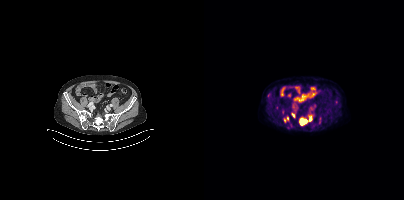
Findings: Coordinates are pixels of the whole 404×200 image, on the PET (right) panel. (showing 5 of 8 foci) PSMA-avid tumor lesion bounding boxes (x1, y1, x2, y2): x1=300 y1=117 x2=312 y2=125 / x1=292 y1=113 x2=294 y2=117. Small PSMA-avid foci (2 to 4 PET voxels across) near (center x, center y): (287, 118) / (269, 95) / (284, 120).
Technique: Two-panel axial: CT | PSMA PET, 18F-PSMA tracer. acquired on Siemens Biograph mCT Flow 20. slice position z = -706 mm.